- Left: CT. Right: PSMA PET, same axial level, 18F-PSMA tracer
- acquired on Siemens Biograph mCT Flow 20
- slice position z = -583 mm
- PET matrix 200×200, 4.1 mm in-plane voxel size
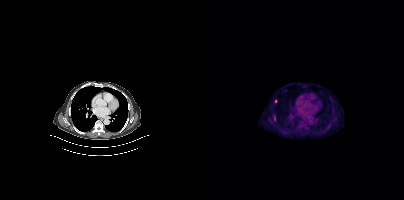
Findings: Coordinates are pixels of the whole 404×200 image, on the PET (right) panel. Small PSMA-avid foci (2 to 4 PET voxels across) near (center x, center y): (274, 118) | (275, 101).